Technique: Two-panel axial: CT | PSMA PET, [18F]PSMA-1007 tracer. acquired on Siemens Biograph mCT Flow 20. slice 215 of 427. PET matrix 200×200, 4.1 mm in-plane voxel size.
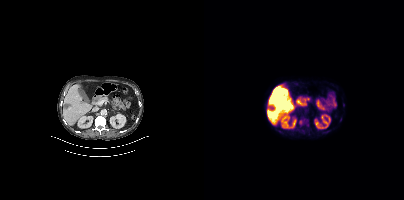
Findings: Coordinates are pixels of the whole 404×200 image, on the PET (right) panel. (showing 3 of 4 foci) PSMA-avid tumor lesion bounding box (x1, y1, x2, y2): x1=299 y1=119 x2=304 y2=125. Small PSMA-avid foci (2 to 4 PET voxels across) near (center x, center y): (343, 104) | (307, 124).